modality: PSMA PET/CT | tracer: 18F | view: axial | PET matrix: 200×200
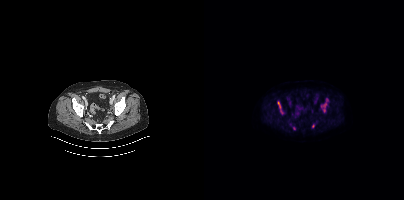
Coordinates are pixels of the whole 404×200 image, on the PET (right) panel. (showing 5 of 6 foci) PSMA-avid tumor lesion bounding box (x0, y0)-(x1, y1): (277, 101)-(283, 114). Small PSMA-avid foci (2 to 4 PET voxels across) near (center x, center y): (324, 105); (294, 128); (324, 110); (312, 126).